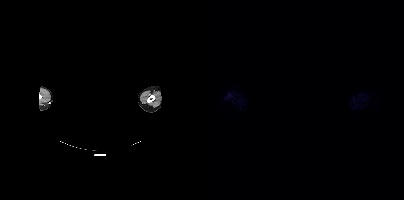
modality: PSMA PET/CT | tracer: 18F-PSMA | view: axial | de-identification: face masked with black rectangle
This slice has no annotated PSMA-avid lesion.